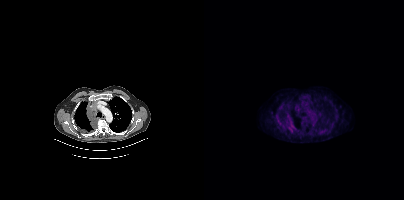
Left: CT. Right: PSMA PET, same axial level, 18F tracer. Acquired on Siemens Biograph mCT Flow 20.
Coordinates are pixels of the whole 404×200 image, on the PET (right) panel. PSMA-avid tumor lesion bounding boxes:
| # | x0 | y0 | x1 | y1 |
|---|---|---|---|---|
| 1 | 288 | 121 | 295 | 129 |
Small PSMA-avid focus (2 to 4 PET voxels across) near (center x, center y): (298, 109).